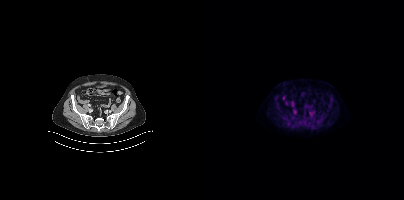
Coordinates are pixels of the whole 404×200 image, on the PET (right) panel. PSMA-avid tumor lesion bounding boxes (x0, y0)-(x1, y1): (293, 108)-(296, 113) | (290, 101)-(294, 105).